Left: CT. Right: PSMA PET, same axial level, [68Ga]Ga-PSMA-11 tracer.
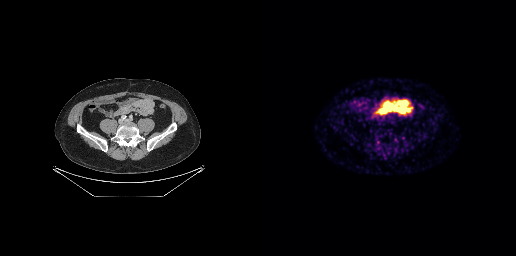
Coordinates are pixels of the whole 516×256 image, on the PET (right) panel. PSMA-avid tumor lesion bounding box (x1, y1, x2, y2): x1=371 y1=116 x2=376 y2=118.